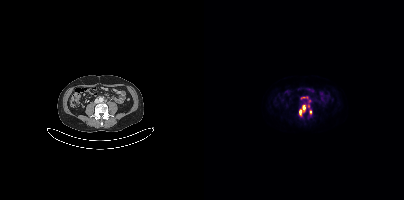
Coordinates are pixels of the whole 404×200 image, on the PET (right) panel. PSMA-avid tumor lesion bounding box (x0, y0)-(x1, y1): (300, 105)-(312, 114). Small PSMA-avid foci (2 to 4 PET voxels across) near (center x, center y): (302, 98) | (307, 97) | (309, 100).